- Left: CT. Right: PSMA PET, same axial level, 18F-PSMA tracer
- slice 296 of 409
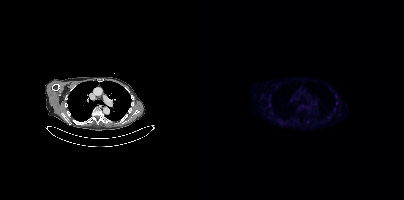
Findings: Coordinates are pixels of the whole 404×200 image, on the PET (right) panel. Small PSMA-avid foci (2 to 4 PET voxels across) near (center x, center y): (336, 96) | (336, 103).